Left: CT. Right: PSMA PET, same axial level, 18F tracer.
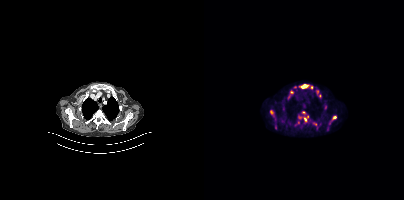
Coordinates are pixels of the whole 404×200 image, on the PET (right) panel. PSMA-avid tumor lesion bounding boxes (partial; 1 more focus not listed):
| # | x0 | y0 | x1 | y1 |
|---|---|---|---|---|
| 1 | 298 | 111 | 308 | 122 |
| 2 | 298 | 84 | 312 | 88 |
| 3 | 309 | 120 | 317 | 125 |
| 4 | 273 | 120 | 277 | 128 |
| 5 | 270 | 110 | 273 | 114 |
| 6 | 290 | 90 | 293 | 94 |
Small PSMA-avid foci (2 to 4 PET voxels across) near (center x, center y): (334, 117); (295, 87); (298, 122); (288, 97); (295, 124).